Paired axial CT (left) and PSMA PET (right), 68Ga-PSMA tracer. Slice 273 of 429.
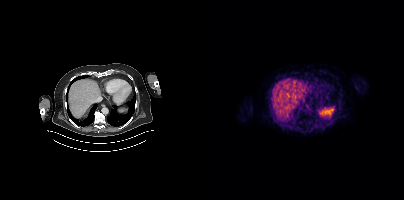
This slice has no annotated PSMA-avid lesion.